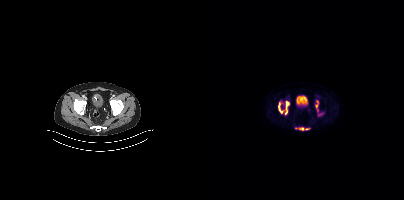
modality: PSMA PET/CT | tracer: 18F-PSMA | view: axial
Coordinates are pixels of the whole 404×200 image, on the PET (right) panel. PSMA-avid tumor lesion bounding boxes (x1, y1, x2, y2): x1=278 y1=101 x2=289 y2=114; x1=315 y1=100 x2=318 y2=111; x1=295 y1=127 x2=309 y2=130; x1=318 y1=113 x2=323 y2=115.